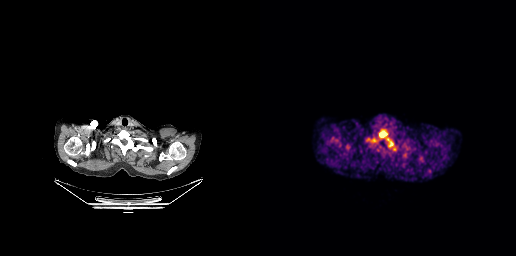
{"modality":"PSMA PET/CT","view":"axial","tracer":"18F-PSMA","image_size":[516,256],"boxes_on":"pet_panel","coord_format":"x0,y0,x1,y1","partial":true,"lesion_bboxes":[[379,130,387,137],[387,138,393,146]]}